Left: CT. Right: PSMA PET, same axial level, 18F-PSMA tracer.
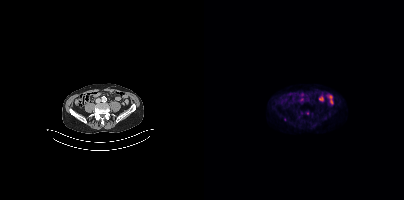
Coordinates are pixels of the whole 404×200 image, on the PET (right) panel. (showing 1 of 3 foci) Small PSMA-avid focus (2 to 4 PET voxels across) near (center x, center y): (301, 112).